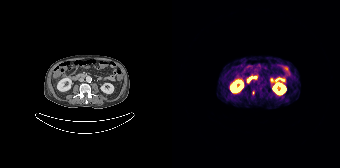
{"modality":"PSMA PET/CT","view":"axial","tracer":"68Ga-PSMA","image_size":[340,168],"boxes_on":"pet_panel","coord_format":"x0,y0,x1,y1","lesion_bboxes":[],"small_foci_centers":[[253,92]]}